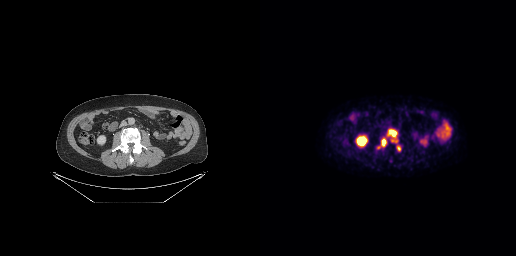
Technique: Two-panel axial: CT | PSMA PET, 18F tracer. acquired on GE Discovery 690. PET matrix 256×256, 2.7 mm in-plane voxel size.
Findings: Coordinates are pixels of the whole 516×256 image, on the PET (right) panel. PSMA-avid tumor lesion bounding boxes (x1, y1, x2, y2): x1=378 y1=128 x2=398 y2=148; x1=396 y1=145 x2=400 y2=151.